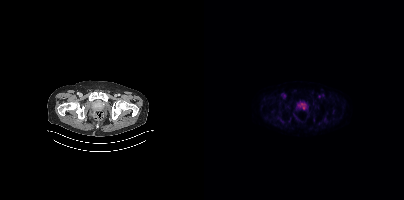
Technique: Left: CT. Right: PSMA PET, same axial level, [18F]PSMA-1007 tracer. slice 60 of 436.
Findings: Coordinates are pixels of the whole 404×200 image, on the PET (right) panel. PSMA-avid tumor lesion bounding box (x0,y0,x1,y1): [299,103,306,109].